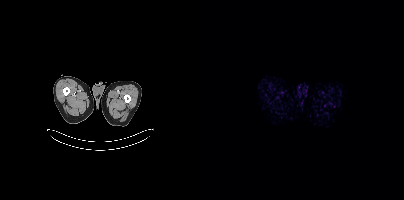
Technique: Left: CT. Right: PSMA PET, same axial level, 18F-PSMA tracer. PET matrix 200×200, 4.1 mm in-plane voxel size.
Findings: This slice has no annotated PSMA-avid lesion.